- Two-panel axial: CT | PSMA PET, [18F]PSMA-1007 tracer
- slice 73 of 263
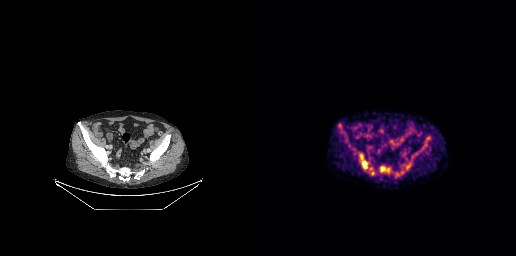
Findings: Coordinates are pixels of the whole 516×256 image, on the PET (right) panel. PSMA-avid tumor lesion bounding boxes (x0,y0,x1,y1): [360,154,367,169], [380,166,389,172], [419,137,429,151], [338,125,343,132], [406,163,410,169]. Small PSMA-avid foci (2 to 4 PET voxels across) near (center x, center y): (372, 173), (370, 168).